Technique: Two-panel axial: CT | PSMA PET, 18F tracer. acquired on Siemens Biograph mCT Flow 20. slice position z = -450 mm.
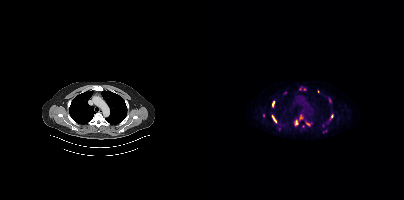
Findings: Coordinates are pixels of the whole 404×200 image, on the PET (right) panel. (showing 6 of 8 foci) PSMA-avid tumor lesion bounding boxes (x1, y1, x2, y2): x1=295 y1=120 x2=298 y2=125 | x1=272 y1=115 x2=276 y2=122 | x1=272 y1=101 x2=274 y2=106 | x1=331 y1=114 x2=333 y2=118 | x1=300 y1=115 x2=302 y2=119. Small PSMA-avid focus (2 to 4 PET voxels across) near (center x, center y): (308, 124).